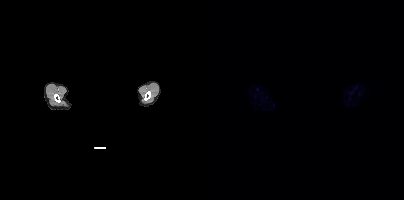
Technique: Paired axial CT (left) and PSMA PET (right), 18F tracer. slice 363 of 377. PET matrix 200×200, 4.1 mm in-plane voxel size.
Note: Any black rectangle over the head is a privacy mask, not anatomy.
Findings: This slice has no annotated PSMA-avid lesion.